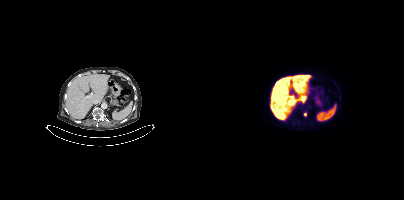
Coordinates are pixels of the whole 404×200 image, on the PET (right) panel. Small PSMA-avid focus (2 to 4 PET voxels across) near (center x, center y): (305, 114).